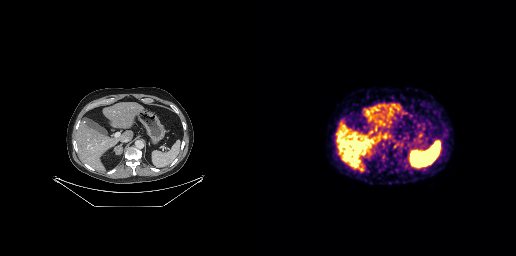
No tumor lesions annotated on this slice. Two-panel axial: CT | PSMA PET, 68Ga tracer. Acquired on GE Discovery 690. Slice 156 of 263. PET matrix 256×256, 2.7 mm in-plane voxel size.